A rectangle over the head was blacked out to remove identifiable facial features. Paired axial CT (left) and PSMA PET (right), [68Ga]Ga-PSMA-11 tracer. Slice 367 of 444. PET matrix 200×200, 4.1 mm in-plane voxel size.
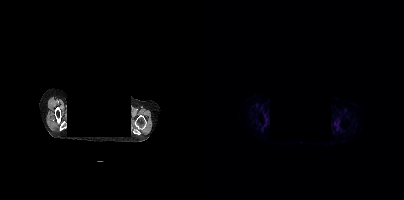
No tumor lesions annotated on this slice.